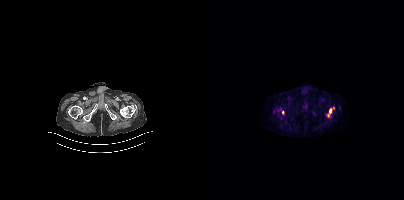
Coordinates are pixels of the whole 404×200 image, on the PET (right) panel. PSMA-avid tumor lesion bounding boxes (x0, y0)-(x1, y1): (326, 107)-(334, 117) | (281, 110)-(284, 114). Small PSMA-avid foci (2 to 4 PET voxels across) near (center x, center y): (278, 110) | (281, 117).
modality: PSMA PET/CT | tracer: 18F-PSMA | view: axial | PET matrix: 200×200